- Left: CT. Right: PSMA PET, same axial level, [18F]PSMA-1007 tracer
- acquired on Siemens Biograph mCT Flow 20
- slice position z = -1018 mm
- PET matrix 200×200, 4.1 mm in-plane voxel size
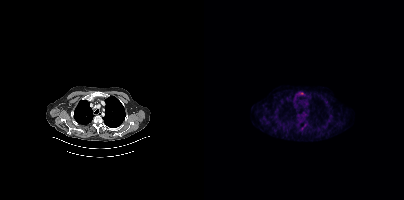
Findings: Only PSMA-avid lesion pieces thinner than 2 PET voxels on this slice (not listed).